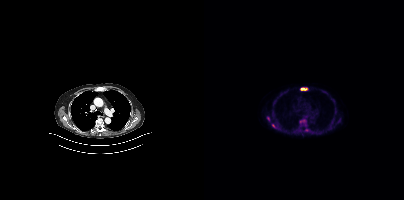
Technique: Left: CT. Right: PSMA PET, same axial level, 18F tracer. acquired on Siemens Biograph mCT Flow 20. slice 282 of 401.
Findings: Coordinates are pixels of the whole 404×200 image, on the PET (right) panel. (showing 4 of 5 foci) PSMA-avid tumor lesion bounding boxes (x0,y0,x1,y1): [300,119,306,125]; [300,88,307,90]. Small PSMA-avid foci (2 to 4 PET voxels across) near (center x, center y): (273, 125); (268, 118).